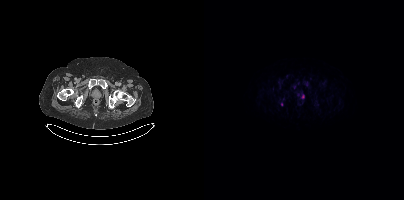
modality: PSMA PET/CT | tracer: 18F-PSMA | view: axial
Coordinates are pixels of the whole 404×200 image, on the PET (right) panel. Small PSMA-avid foci (2 to 4 PET voxels across) near (center x, center y): (303, 96) (281, 104).